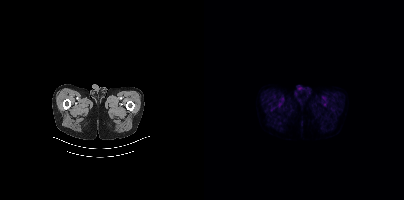
{"modality":"PSMA PET/CT","view":"axial","tracer":"18F","image_size":[404,200],"boxes_on":"pet_panel","coord_format":"x0,y0,x1,y1","psma_avid_lesions":false}